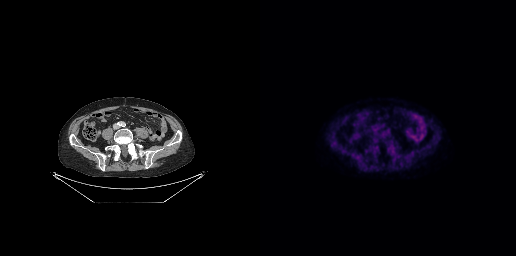
{"modality":"PSMA PET/CT","view":"axial","tracer":"18F","image_size":[516,256],"boxes_on":"pet_panel","coord_format":"x0,y0,x1,y1","psma_avid_lesions":false}